Paired axial CT (left) and PSMA PET (right), 18F tracer. PET matrix 200×200, 4.1 mm in-plane voxel size.
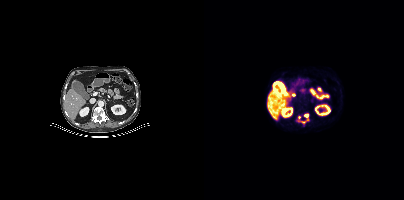
Coordinates are pixels of the whole 404×200 image, on the PET (right) panel. PSMA-avid tumor lesion bounding boxes (partial; 2 more foci not listed):
| # | x0 | y0 | x1 | y1 |
|---|---|---|---|---|
| 1 | 304 | 114 | 308 | 116 |
| 2 | 301 | 121 | 305 | 123 |
Small PSMA-avid focus (2 to 4 PET voxels across) near (center x, center y): (307, 119).